Left: CT. Right: PSMA PET, same axial level, 68Ga-PSMA tracer. Slice 322 of 433.
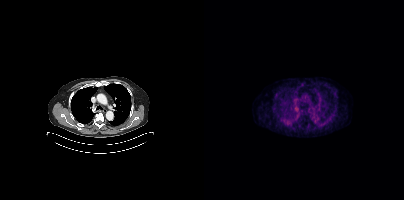
No tumor lesions annotated on this slice.